Paired axial CT (left) and PSMA PET (right), 18F-PSMA tracer. PET matrix 256×256, 2.7 mm in-plane voxel size.
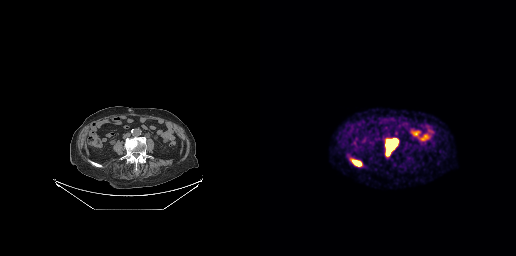
Coordinates are pixels of the whole 516×256 image, on the PET (right) panel. PSMA-avid tumor lesion bounding boxes (x1, y1, x2, y2): x1=385 y1=138 x2=398 y2=156; x1=352 y1=160 x2=361 y2=166.